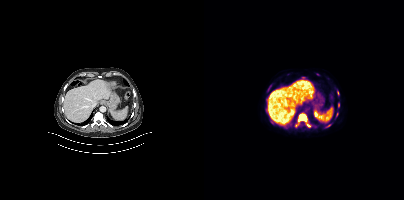
Coordinates are pixels of the whole 404×200 image, on the PET (right) panel. (showing 4 of 5 foci) PSMA-avid tumor lesion bounding boxes (x0,y0,x1,y1): [295,114,310,127], [338,103,339,107], [326,124,330,127]. Small PSMA-avid focus (2 to 4 PET voxels across) near (center x, center y): (338, 92).
modality: PSMA PET/CT | tracer: [18F]PSMA-1007 | view: axial